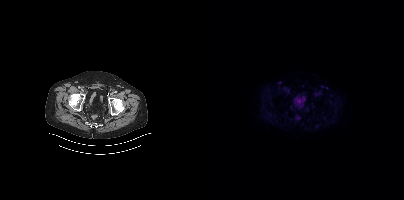
modality: PSMA PET/CT | tracer: 18F | view: axial
No tumor lesions annotated on this slice.